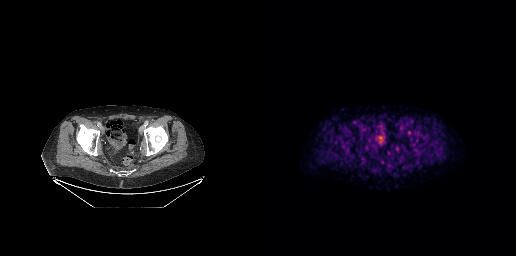
No tumor lesions annotated on this slice. Paired axial CT (left) and PSMA PET (right), 18F tracer. Slice position z = -889 mm. PET matrix 256×256, 2.7 mm in-plane voxel size.